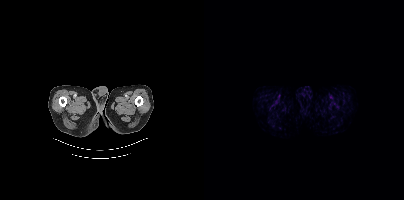
Two-panel axial: CT | PSMA PET, [18F]PSMA-1007 tracer. Slice 21 of 454. PET matrix 200×200, 4.1 mm in-plane voxel size. No tumor lesions annotated on this slice.